- Two-panel axial: CT | PSMA PET, 18F-PSMA tracer
- PET matrix 200×200, 4.1 mm in-plane voxel size
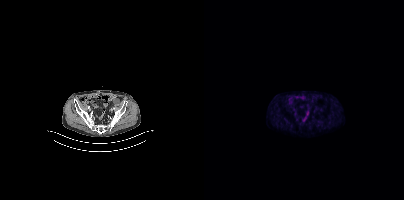
Findings: No PSMA-avid tumor lesions on this slice.